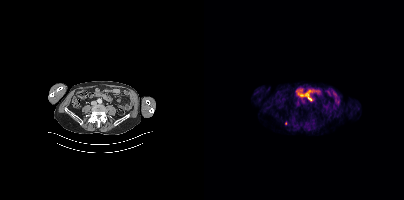
Technique: Two-panel axial: CT | PSMA PET, 18F-PSMA tracer.
Findings: Coordinates are pixels of the whole 404×200 image, on the PET (right) panel. Small PSMA-avid focus (2 to 4 PET voxels across) near (center x, center y): (285, 123).